A rectangular block over the head has been blanked out for de-identification.
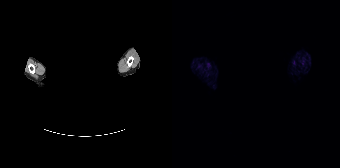
Negative for PSMA-avid disease on this slice.